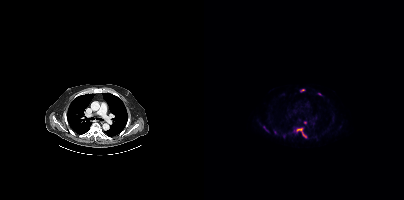
Coordinates are pixels of the whole 404×200 image, on the PET (right) panel. (showing 5 of 6 foci) PSMA-avid tumor lesion bounding boxes (x1, y1, x2, y2): x1=296 y1=128 x2=306 y2=137 / x1=263 y1=126 x2=268 y2=131. Small PSMA-avid foci (2 to 4 PET voxels across) near (center x, center y): (302, 90) / (305, 122) / (275, 132).
modality: PSMA PET/CT | tracer: 18F-PSMA | view: axial | PET matrix: 200×200